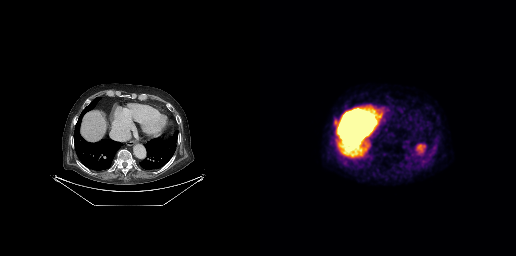
Left: CT. Right: PSMA PET, same axial level, [18F]PSMA-1007 tracer.
Coordinates are pixels of the whole 516×256 image, on the PET (right) panel. PSMA-avid tumor lesion bounding boxes:
| # | x0 | y0 | x1 | y1 |
|---|---|---|---|---|
| 1 | 334 | 120 | 338 | 126 |